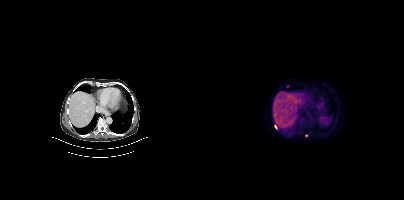
Left: CT. Right: PSMA PET, same axial level, 18F-PSMA tracer. PET matrix 200×200, 4.1 mm in-plane voxel size. Coordinates are pixels of the whole 404×200 image, on the PET (right) panel. (showing 2 of 3 foci) Small PSMA-avid foci (2 to 4 PET voxels across) near (center x, center y): (275, 126); (306, 135).